Two-panel axial: CT | PSMA PET, [18F]PSMA-1007 tracer. Acquired on Siemens Biograph mCT Flow 20.
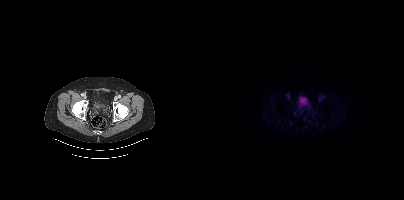
This slice has no annotated PSMA-avid lesion.